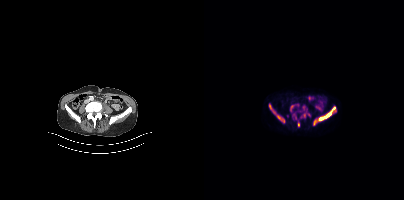
Two-panel axial: CT | PSMA PET, 18F tracer. PET matrix 200×200, 4.1 mm in-plane voxel size. Coordinates are pixels of the whole 404×200 image, on the PET (right) panel. (showing 9 of 10 foci) PSMA-avid tumor lesion bounding boxes (x0, y0)-(x1, y1): (318, 106)-(336, 121) | (277, 115)-(284, 122) | (313, 119)-(316, 125) | (290, 105)-(293, 110) | (269, 104)-(271, 109). Small PSMA-avid foci (2 to 4 PET voxels across) near (center x, center y): (298, 124) | (304, 115) | (274, 112) | (308, 114).